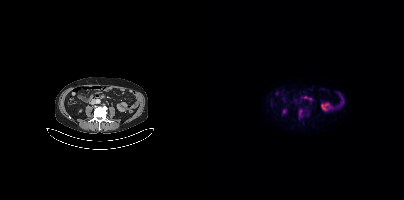
{"modality":"PSMA PET/CT","view":"axial","tracer":"18F","image_size":[404,200],"boxes_on":"pet_panel","coord_format":"x0,y0,x1,y1","lesion_bboxes":[[299,109,302,118]]}